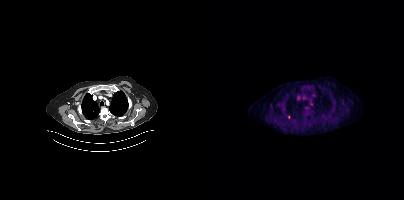
- Left: CT. Right: PSMA PET, same axial level, 18F tracer
- acquired on Siemens Biograph mCT Flow 20
Findings: Only PSMA-avid lesion pieces thinner than 2 PET voxels on this slice (not listed).